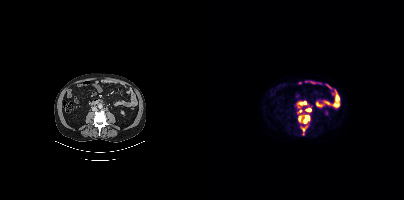
Coordinates are pixels of the whole 404×200 image, on the PET (right) panel. (showing 4 of 5 foci) PSMA-avid tumor lesion bounding boxes (x1, y1, x2, y2): x1=298 y1=114 x2=309 y2=123; x1=297 y1=100 x2=308 y2=113; x1=305 y1=107 x2=311 y2=112; x1=301 y1=126 x2=307 y2=131.